Head region blanked for anonymization (face removed). Two-panel axial: CT | PSMA PET, 18F tracer. Acquired on Siemens Biograph mCT Flow 20.
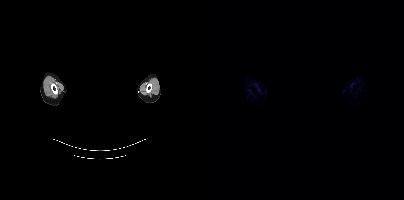
This slice has no annotated PSMA-avid lesion.